Technique: Left: CT. Right: PSMA PET, same axial level, 18F tracer. acquired on Siemens Biograph mCT Flow 20. slice position z = -444 mm. PET matrix 200×200, 4.1 mm in-plane voxel size.
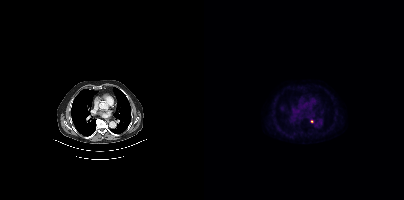
Findings: Coordinates are pixels of the whole 404×200 image, on the PET (right) panel. Small PSMA-avid focus (2 to 4 PET voxels across) near (center x, center y): (311, 121).